modality: PSMA PET/CT | tracer: 18F-PSMA | view: axial | PET matrix: 200×200
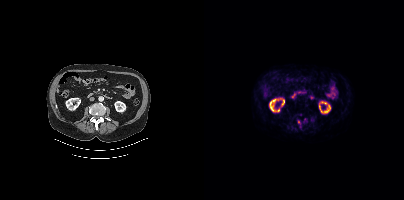
Coordinates are pixels of the whole 404×200 image, on the PET (right) panel. Small PSMA-avid focus (2 to 4 PET voxels across) near (center x, center y): (298, 121).